Technique: Left: CT. Right: PSMA PET, same axial level, [18F]PSMA-1007 tracer. acquired on GE Discovery 690. slice 140 of 263.
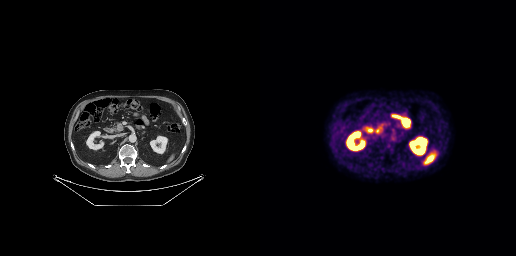
Findings: No PSMA-avid tumor lesions on this slice.